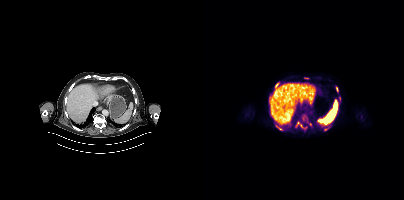
Technique: Left: CT. Right: PSMA PET, same axial level, 18F-PSMA tracer. slice position z = -1102 mm.
Findings: Coordinates are pixels of the whole 404×200 image, on the PET (right) panel. (showing 6 of 11 foci) PSMA-avid tumor lesion bounding boxes (x1, y1, x2, y2): x1=275 y1=83 x2=278 y2=87 / x1=336 y1=87 x2=338 y2=91. Small PSMA-avid foci (2 to 4 PET voxels across) near (center x, center y): (325, 129) / (280, 129) / (310, 124) / (271, 116).